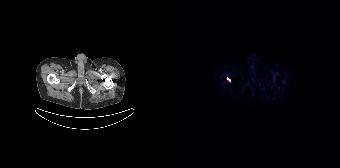
Coordinates are pixels of the whole 340×168 image, on the PET (right) panel. PSMA-avid tumor lesion bounding box (x1, y1, x2, y2): x1=227 y1=77 x2=230 y2=81.